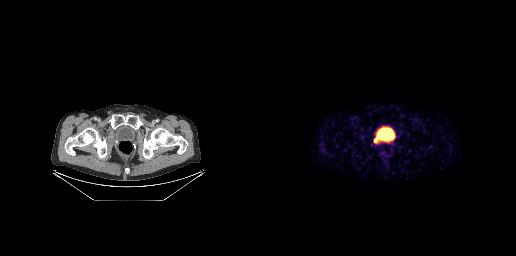
- Paired axial CT (left) and PSMA PET (right), 68Ga tracer
- PET matrix 256×256, 2.7 mm in-plane voxel size
Findings: Coordinates are pixels of the whole 516×256 image, on the PET (right) panel. PSMA-avid tumor lesion bounding box (x0,y0,x1,y1): [374,138,377,143].